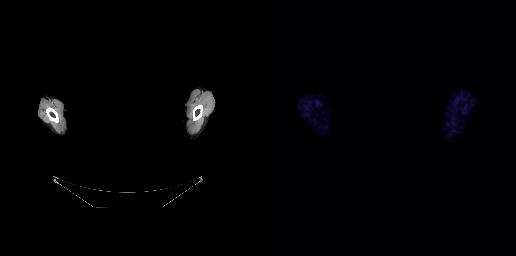
- face de-identified by blanking a block of the head
- Left: CT. Right: PSMA PET, same axial level, 18F-PSMA tracer
- slice 257 of 263
- PET matrix 256×256, 2.7 mm in-plane voxel size
Findings: No PSMA-avid tumor lesions on this slice.